A rectangle over the head was blacked out to remove identifiable facial features. Paired axial CT (left) and PSMA PET (right), 68Ga-PSMA tracer. Slice 252 of 263. PET matrix 256×256, 2.7 mm in-plane voxel size.
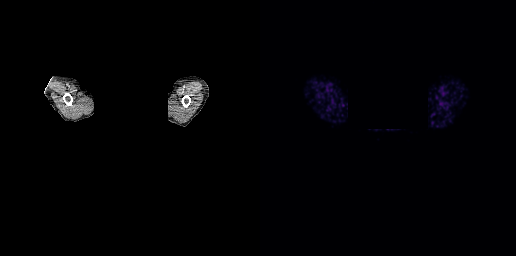
Negative for PSMA-avid disease on this slice.